- privacy masking over the head, with the pixels inside a rectangle set to black
- Paired axial CT (left) and PSMA PET (right), 18F tracer
- slice 378 of 417
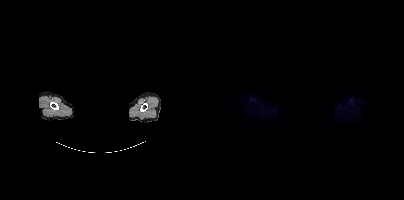
Findings: Negative for PSMA-avid disease on this slice.